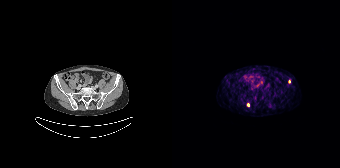
Coordinates are pixels of the whole 340×168 image, on the PET (right) panel. (showing 2 of 3 foci) Small PSMA-avid foci (2 to 4 PET voxels across) near (center x, center y): (248, 104) / (289, 81).